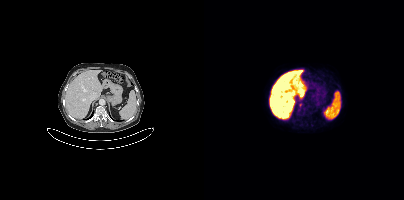
Coordinates are pixels of the whole 404×200 image, on the PET (right) panel. Small PSMA-avid foci (2 to 4 PET voxels across) near (center x, center y): (298, 110) (309, 105) (300, 105).